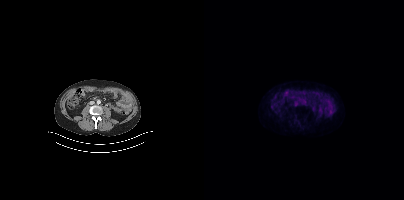
Findings: No tumor lesions annotated on this slice.
- Two-panel axial: CT | PSMA PET, 18F-PSMA tracer
- slice 165 of 415